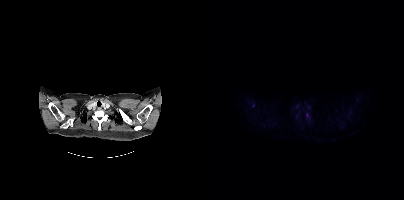
{"modality":"PSMA PET/CT","view":"axial","tracer":"18F-PSMA","image_size":[404,200],"boxes_on":"pet_panel","coord_format":"x0,y0,x1,y1","lesion_bboxes":[],"small_foci_centers":[[307,114]]}